Left: CT. Right: PSMA PET, same axial level, 18F tracer. Acquired on Siemens Biograph mCT Flow 20. Slice 306 of 395. PET matrix 200×200, 4.1 mm in-plane voxel size.
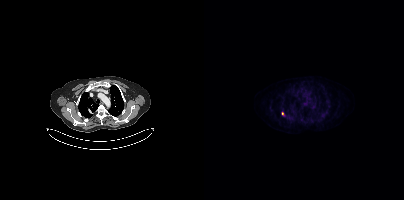
Coordinates are pixels of the whole 404×200 image, on the PET (right) panel. Small PSMA-avid focus (2 to 4 PET voxels across) near (center x, center y): (282, 113).